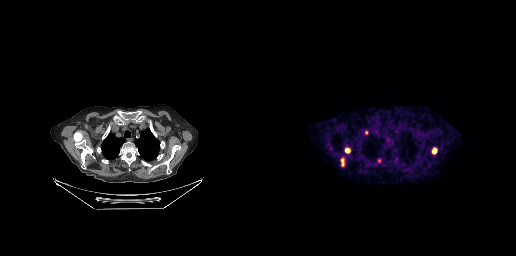
Findings: Coordinates are pixels of the whole 516×256 image, on the PET (right) panel. (showing 4 of 5 foci) PSMA-avid tumor lesion bounding boxes (x0, y0)-(x1, y1): (345, 148)-(350, 153) / (341, 158)-(344, 166) / (365, 130)-(368, 134). Small PSMA-avid focus (2 to 4 PET voxels across) near (center x, center y): (435, 148).
- Two-panel axial: CT | PSMA PET, 18F tracer
- acquired on GE Discovery 690
- slice position z = -144 mm